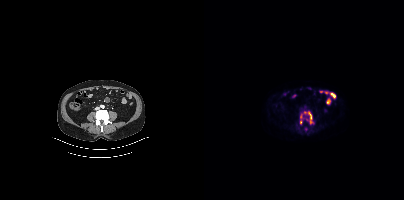
Coordinates are pixels of the whole 404×200 image, on the PET (right) panel. (showing 3 of 4 foci) PSMA-avid tumor lesion bounding box (x0,y0,x1,y1): [309,112,311,119]. Small PSMA-avid foci (2 to 4 PET voxels across) near (center x, center y): (300, 122); (310, 121).